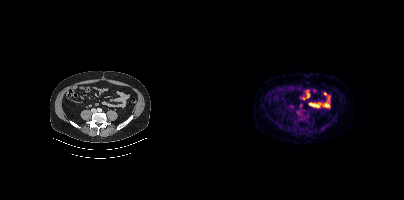
Findings: No PSMA-avid tumor lesions on this slice.
Technique: Left: CT. Right: PSMA PET, same axial level, 18F-PSMA tracer. acquired on Siemens Biograph mCT Flow 20. slice position z = -1251 mm.